- Two-panel axial: CT | PSMA PET, [18F]PSMA-1007 tracer
- acquired on Siemens Biograph mCT Flow 20
- slice 172 of 429
- PET matrix 200×200, 4.1 mm in-plane voxel size
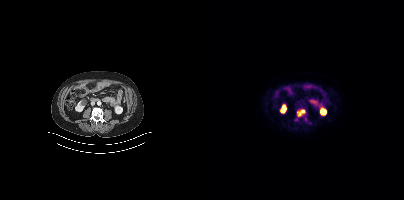
Findings: Coordinates are pixels of the whole 404×200 image, on the PET (right) panel. PSMA-avid tumor lesion bounding box (x0,y0,x1,y1): [297,110,304,115].